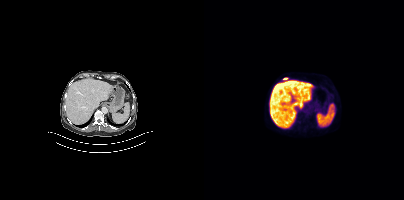
Paired axial CT (left) and PSMA PET (right), 18F tracer. Acquired on Siemens Biograph mCT Flow 20.
Coordinates are pixels of the whole 404×200 image, on the PET (right) panel. PSMA-avid tumor lesion bounding boxes:
| # | x0 | y0 | x1 | y1 |
|---|---|---|---|---|
| 1 | 283 | 78 | 287 | 79 |